Left: CT. Right: PSMA PET, same axial level, 18F tracer. Acquired on Siemens Biograph mCT Flow 20. Face de-identified by blanking a block of the head.
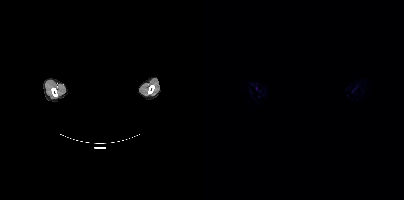
This slice has no annotated PSMA-avid lesion.